Technique: Paired axial CT (left) and PSMA PET (right), 18F tracer. acquired on Siemens Biograph mCT Flow 20.
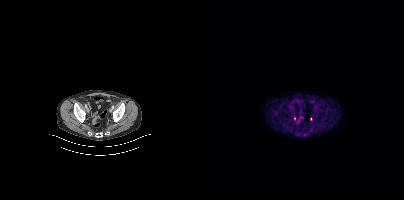
Findings: Negative for PSMA-avid disease on this slice.